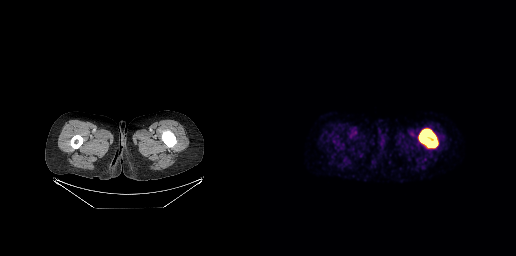
Paired axial CT (left) and PSMA PET (right), [18F]PSMA-1007 tracer. Acquired on GE Discovery 690. Slice position z = -1036 mm. PET matrix 256×256, 2.7 mm in-plane voxel size. Coordinates are pixels of the whole 516×256 image, on the PET (right) panel. PSMA-avid tumor lesion bounding box (x0, y0)-(x1, y1): (419, 128)-(438, 147).